Two-panel axial: CT | PSMA PET, 18F tracer. Slice position z = -616 mm. PET matrix 200×200, 4.1 mm in-plane voxel size.
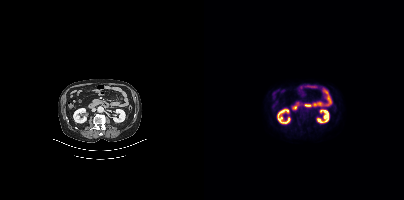
Negative for PSMA-avid disease on this slice.